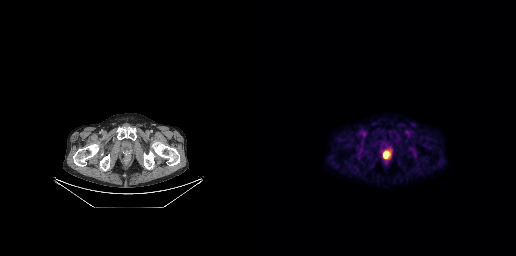
Left: CT. Right: PSMA PET, same axial level, [18F]PSMA-1007 tracer. Coordinates are pixels of the whole 516×256 image, on the PET (right) panel. PSMA-avid tumor lesion bounding box (x0,y0,x1,y1): [383,151,388,158].